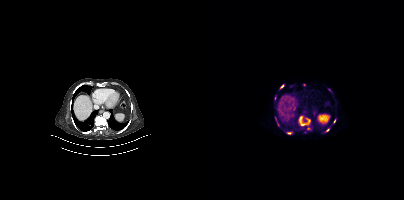
Coordinates are pixels of the whole 404×200 image, on the PET (right) panel. (showing 8 of 9 foci) PSMA-avid tumor lesion bounding boxes (x0,y0,x1,y1): [299,116,309,125], [275,117,279,126], [287,132,291,134]. Small PSMA-avid foci (2 to 4 PET voxels across) near (center x, center y): (327, 129), (275, 96), (282, 86), (334, 120), (329, 89). Left: CT. Right: PSMA PET, same axial level, 68Ga-PSMA tracer. Slice 250 of 397.